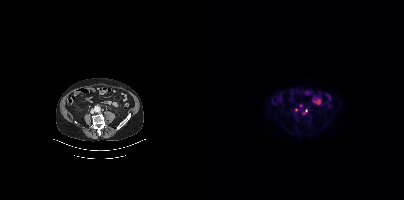
Paired axial CT (left) and PSMA PET (right), 18F-PSMA tracer. Coordinates are pixels of the whole 404×200 image, on the PET (right) panel. PSMA-avid tumor lesion bounding box (x0,y0,x1,y1): [303,109,307,113].